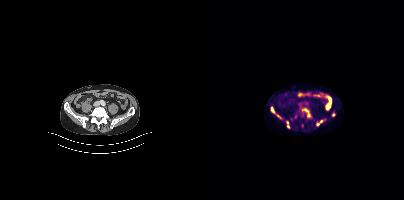
- Two-panel axial: CT | PSMA PET, 18F-PSMA tracer
- slice 124 of 407
Findings: Coordinates are pixels of the whole 404×200 image, on the PET (right) panel. PSMA-avid tumor lesion bounding boxes (x1, y1, x2, y2): x1=302 y1=108 x2=310 y2=116 | x1=286 y1=121 x2=289 y2=127 | x1=271 y1=107 x2=274 y2=112 | x1=317 y1=120 x2=322 y2=125. Small PSMA-avid foci (2 to 4 PET voxels across) near (center x, center y): (333, 114) | (277, 115).